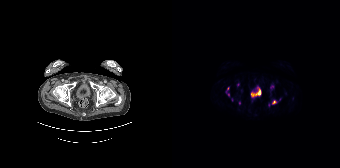
Coordinates are pixels of the whole 340×168 image, on the PET (right) panel. (showing 4 of 8 foci) PSMA-avid tumor lesion bounding box (x0, y0)-(x1, y1): (272, 100)-(276, 104). Small PSMA-avid foci (2 to 4 PET voxels across) near (center x, center y): (228, 88); (228, 94); (239, 102).
modality: PSMA PET/CT | tracer: 18F | view: axial | PET matrix: 168×168